Technique: Two-panel axial: CT | PSMA PET, 18F tracer.
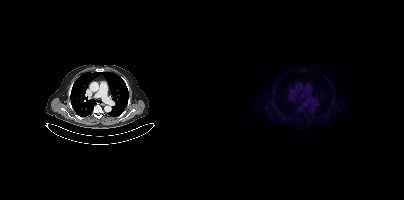
Findings: No PSMA-avid tumor lesions on this slice.